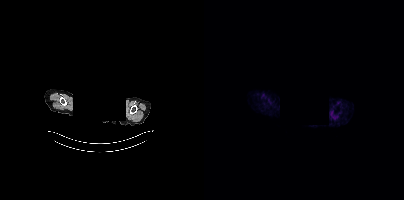
De-identified by setting a box covering the face to black before release. Left: CT. Right: PSMA PET, same axial level, 68Ga-PSMA tracer. Slice 346 of 385. PET matrix 200×200, 4.1 mm in-plane voxel size. Negative for PSMA-avid disease on this slice.